Technique: Two-panel axial: CT | PSMA PET, 68Ga tracer. slice position z = -689 mm. PET matrix 256×256, 2.7 mm in-plane voxel size.
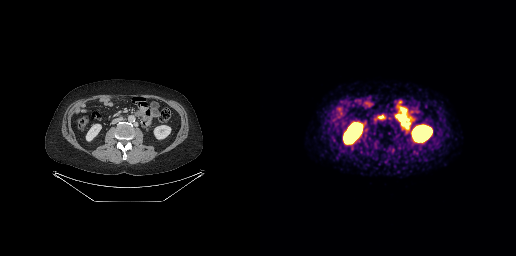
Findings: No PSMA-avid tumor lesions on this slice.